Paired axial CT (left) and PSMA PET (right), [18F]PSMA-1007 tracer. Slice position z = -825 mm.
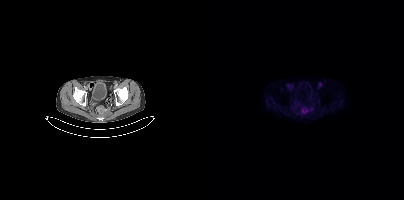
Coordinates are pixels of the whole 404×200 image, on the PET (right) panel. PSMA-avid tumor lesion bounding box (x0,y0,x1,y1): [302,109,307,113].